modality: PSMA PET/CT | tracer: 18F-PSMA | view: axial
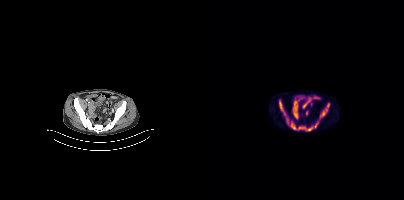
Coordinates are pixels of the whole 404×200 image, on the PET (right) panel. PSMA-avid tumor lesion bounding boxes (x1, y1, x2, y2): x1=279 y1=100 x2=309 y2=131 / x1=313 y1=103 x2=329 y2=127.